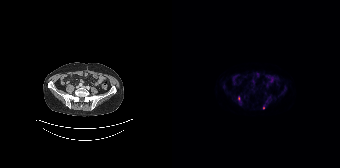
Two-panel axial: CT | PSMA PET, 18F-PSMA tracer. Acquired on Siemens Biograph 64-4R TruePoint. Slice position z = -1040 mm. PET matrix 168×168, 4.1 mm in-plane voxel size. Coordinates are pixels of the whole 340×168 image, on the PET (right) panel. (showing 1 of 2 foci) Small PSMA-avid focus (2 to 4 PET voxels across) near (center x, center y): (263, 107).